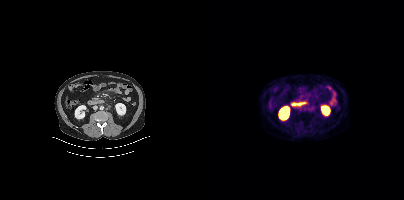
{"image_size":[404,200],"boxes_on":"pet_panel","coord_format":"x0,y0,x1,y1","psma_avid_lesions":false,"modality":"PSMA PET/CT","view":"axial","tracer":"[18F]PSMA-1007"}